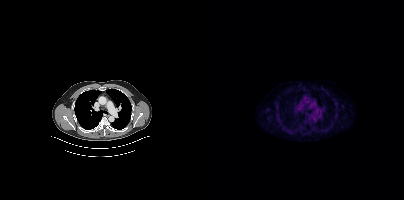
No tumor lesions annotated on this slice.